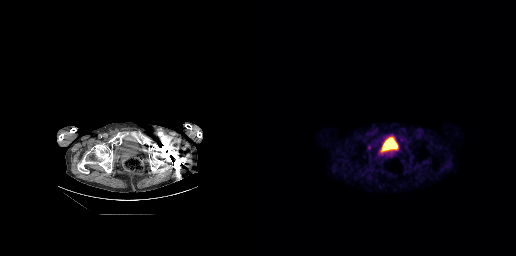
Coordinates are pixels of the whole 516×256 image, on the PET (right) panel. PSMA-avid tumor lesion bounding box (x1, y1, x2, y2): x1=368 y1=145 x2=371 y2=149. Small PSMA-avid focus (2 to 4 PET voxels across) near (center x, center y): (391, 152).